Two-panel axial: CT | PSMA PET, [18F]PSMA-1007 tracer. Slice position z = -533 mm. PET matrix 256×256, 2.7 mm in-plane voxel size.
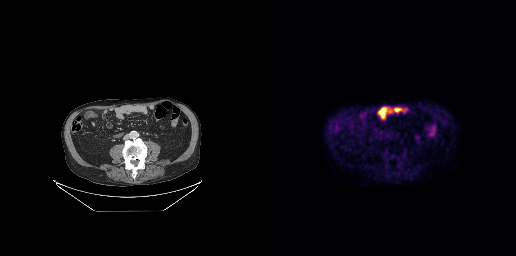
No PSMA-avid tumor lesions on this slice.